Paired axial CT (left) and PSMA PET (right), 18F-PSMA tracer.
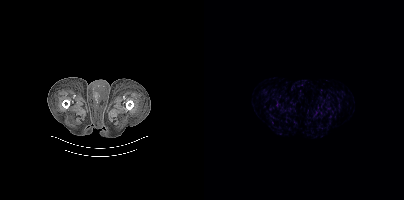
No PSMA-avid tumor lesions on this slice.